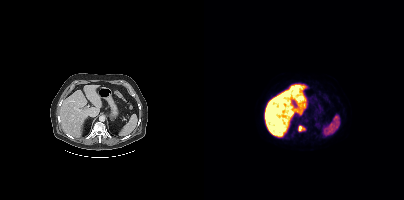
{"modality":"PSMA PET/CT","view":"axial","tracer":"18F-PSMA","image_size":[404,200],"boxes_on":"pet_panel","coord_format":"x0,y0,x1,y1","lesion_bboxes":[[298,125,305,131]]}